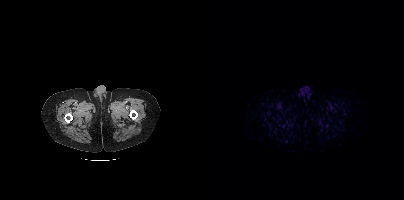
This slice has no annotated PSMA-avid lesion. Left: CT. Right: PSMA PET, same axial level, 68Ga tracer. Acquired on Siemens Biograph mCT Flow 20. Slice 33 of 444.